modality: PSMA PET/CT | tracer: 18F | view: axial
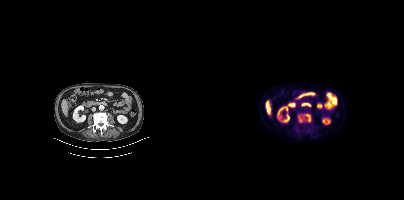
Coordinates are pixels of the whole 404×200 image, on the PET (right) panel. PSMA-avid tumor lesion bounding box (x0, y0)-(x1, y1): (298, 113)-(311, 122).